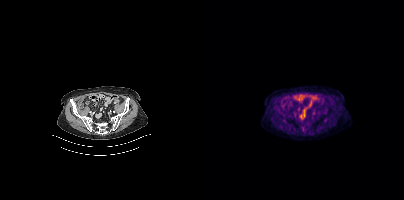
No tumor lesions annotated on this slice.